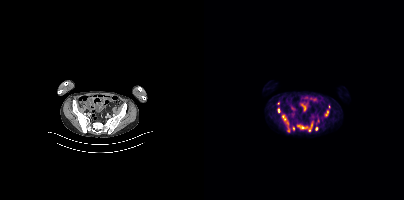
Coordinates are pixels of the whole 404×200 image, on the PET (right) panel. PSMA-avid tumor lesion bounding boxes (partial; 2 more foci not listed):
| # | x0 | y0 | x1 | y1 |
|---|---|---|---|---|
| 1 | 297 | 121 | 313 | 131 |
| 2 | 286 | 123 | 289 | 132 |
| 3 | 325 | 110 | 328 | 116 |
| 4 | 278 | 108 | 279 | 112 |
Small PSMA-avid foci (2 to 4 PET voxels across) near (center x, center y): (316, 128); (293, 128); (278, 103); (329, 106).
Paired axial CT (left) and PSMA PET (right), 18F tracer. Acquired on Siemens Biograph mCT Flow 20.